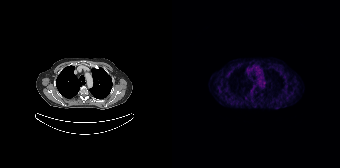
Negative for PSMA-avid disease on this slice.
modality: PSMA PET/CT | tracer: 68Ga-PSMA | view: axial | PET matrix: 168×168